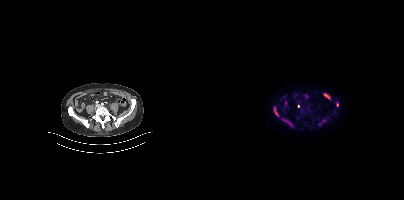
{"modality":"PSMA PET/CT","view":"axial","tracer":"18F","image_size":[404,200],"boxes_on":"pet_panel","coord_format":"x0,y0,x1,y1","lesion_bboxes":[[286,121,291,126],[319,119,326,125],[274,107,278,115]],"small_foci_centers":[[337,104],[298,106]]}